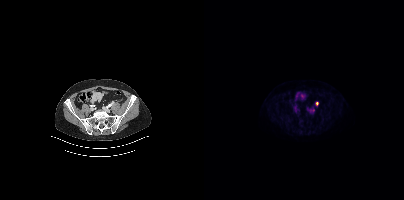
Technique: Two-panel axial: CT | PSMA PET, 18F tracer. acquired on Siemens Biograph mCT Flow 20. PET matrix 200×200, 4.1 mm in-plane voxel size.
Findings: Coordinates are pixels of the whole 404×200 image, on the PET (right) panel. (showing 1 of 2 foci) Small PSMA-avid focus (2 to 4 PET voxels across) near (center x, center y): (316, 103).